Two-panel axial: CT | PSMA PET, 18F tracer. Acquired on GE Discovery 690. PET matrix 256×256, 2.7 mm in-plane voxel size.
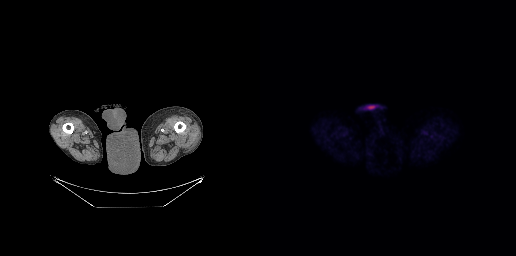
No PSMA-avid tumor lesions on this slice.